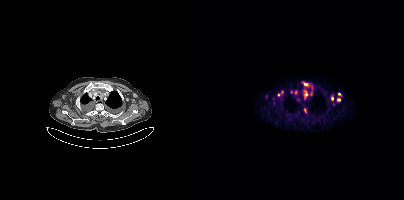
{"image_size":[404,200],"boxes_on":"pet_panel","coord_format":"x0,y0,x1,y1","partial":true,"lesion_bboxes":[[303,90,307,98],[304,83,308,86],[311,84,312,90]],"small_foci_centers":[[338,99],[332,98],[305,110],[282,92],[291,92],[295,92],[339,93],[266,96],[278,94]],"modality":"PSMA PET/CT","view":"axial","tracer":"18F"}